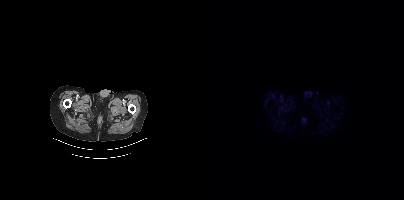
Paired axial CT (left) and PSMA PET (right), [18F]PSMA-1007 tracer. Acquired on Siemens Biograph mCT Flow 20. Slice 27 of 377. PET matrix 200×200, 4.1 mm in-plane voxel size. No tumor lesions annotated on this slice.